modality: PSMA PET/CT | tracer: 18F-PSMA | view: axial
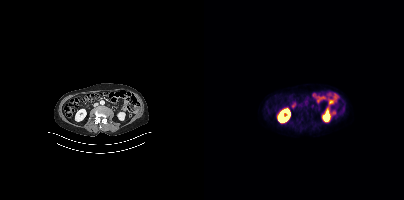
This slice has no annotated PSMA-avid lesion.